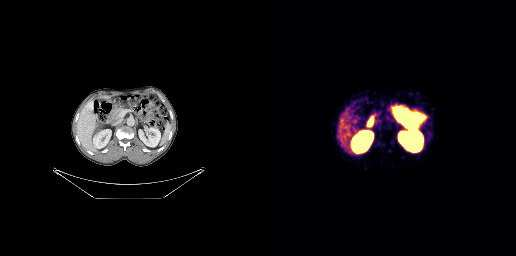
Technique: Two-panel axial: CT | PSMA PET, 68Ga tracer. acquired on GE Discovery 690. slice position z = -585 mm.
Findings: No PSMA-avid tumor lesions on this slice.